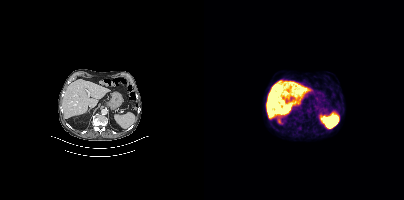
{"modality":"PSMA PET/CT","view":"axial","tracer":"18F","image_size":[404,200],"boxes_on":"pet_panel","coord_format":"x0,y0,x1,y1","psma_avid_lesions":false}